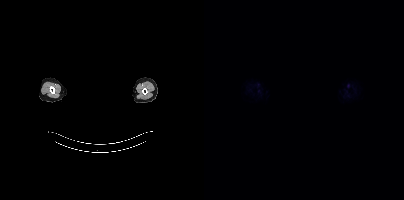
Head region blanked for anonymization (face removed).
This slice has no annotated PSMA-avid lesion.